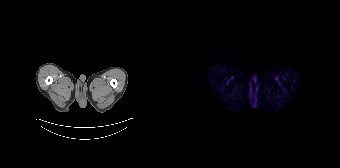
{"modality":"PSMA PET/CT","view":"axial","tracer":"18F-PSMA","image_size":[340,168],"boxes_on":"pet_panel","coord_format":"x0,y0,x1,y1","psma_avid_lesions":false}